Technique: Two-panel axial: CT | PSMA PET, [68Ga]Ga-PSMA-11 tracer. slice 117 of 409.
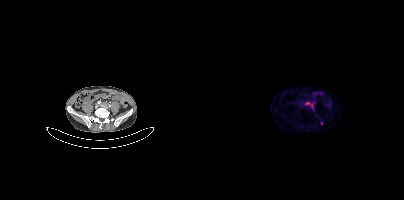
Findings: Coordinates are pixels of the whole 404×200 image, on the PET (right) panel. PSMA-avid tumor lesion bounding box (x0,y0,x1,y1): [305,102,312,107]. Small PSMA-avid focus (2 to 4 PET voxels across) near (center x, center y): (321, 123).